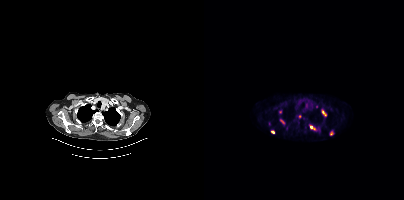
Technique: Two-panel axial: CT | PSMA PET, 68Ga tracer. slice position z = -1010 mm. PET matrix 200×200, 4.1 mm in-plane voxel size.
Findings: Coordinates are pixels of the whole 404×200 image, on the PET (right) panel. (showing 7 of 10 foci) PSMA-avid tumor lesion bounding boxes (x0, y0)-(x1, y1): (322, 109)-(326, 116) | (310, 126)-(315, 129) | (281, 120)-(284, 124) | (330, 131)-(333, 135). Small PSMA-avid foci (2 to 4 PET voxels across) near (center x, center y): (272, 131) | (300, 116) | (318, 128).